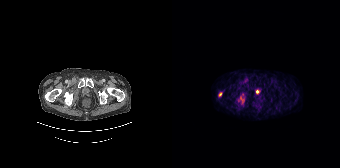
Findings: Coordinates are pixels of the whole 340×168 image, on the PET (right) panel. PSMA-avid tumor lesion bounding box (x1, y1, x2, y2): x1=218 y1=92 x2=222 y2=96. Small PSMA-avid focus (2 to 4 PET voxels across) near (center x, center y): (241, 98).
Technique: Two-panel axial: CT | PSMA PET, 68Ga tracer. slice position z = -1456 mm. PET matrix 168×168, 4.1 mm in-plane voxel size.